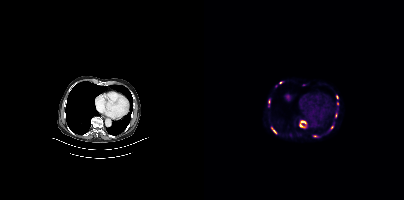
- Two-panel axial: CT | PSMA PET, 68Ga-PSMA tracer
- PET matrix 200×200, 4.1 mm in-plane voxel size
Findings: Coordinates are pixels of the whole 404×200 image, on the PET (right) panel. (showing 7 of 9 foci) PSMA-avid tumor lesion bounding boxes (x0,y0,x1,y1): [271,127,276,133]; [299,125,305,128]; [301,121,306,123]. Small PSMA-avid foci (2 to 4 PET voxels across) near (center x, center y): (331, 127); (315, 135); (280, 82); (335, 115).